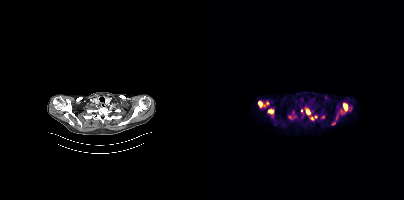
{"image_size":[404,200],"boxes_on":"pet_panel","coord_format":"x0,y0,x1,y1","partial":true,"lesion_bboxes":[[343,103,348,110],[258,101,264,107],[310,115,317,119],[268,109,273,114],[306,109,310,114],[288,115,292,119],[321,115,324,119],[340,109,342,114]],"small_foci_centers":[[333,123],[267,103],[301,110],[336,116]],"modality":"PSMA PET/CT","view":"axial","tracer":"18F"}